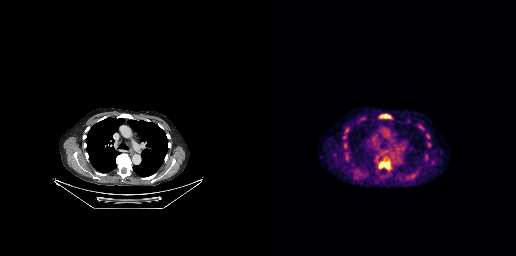
Coordinates are pixels of the whole 516×256 image, on the PET (right) panel. PSMA-avid tumor lesion bounding boxes:
| # | x0 | y0 | x1 | y1 |
|---|---|---|---|---|
| 1 | 379 | 159 | 390 | 169 |
| 2 | 380 | 114 | 390 | 118 |
Left: CT. Right: PSMA PET, same axial level, 18F tracer. Acquired on GE Discovery 690. Slice 198 of 263. PET matrix 256×256, 2.7 mm in-plane voxel size.